modality: PSMA PET/CT | tracer: 18F-PSMA | view: axial | PET matrix: 200×200
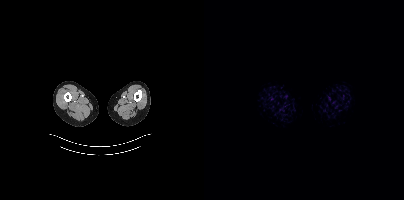
Negative for PSMA-avid disease on this slice.